- Left: CT. Right: PSMA PET, same axial level, [18F]PSMA-1007 tracer
- acquired on Siemens Biograph mCT Flow 20
- PET matrix 200×200, 4.1 mm in-plane voxel size
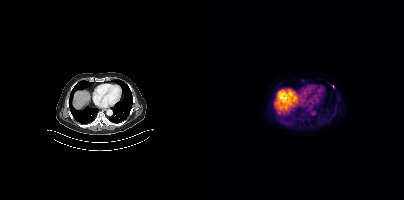
Findings: Coordinates are pixels of the whole 404×200 image, on the PET (right) panel. Small PSMA-avid focus (2 to 4 PET voxels across) near (center x, center y): (333, 86).